modality: PSMA PET/CT | tracer: 68Ga | view: axial
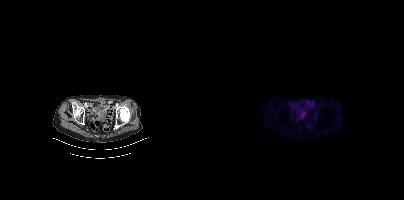
This slice has no annotated PSMA-avid lesion.